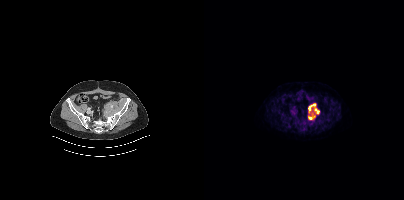
Technique: Two-panel axial: CT | PSMA PET, [18F]PSMA-1007 tracer. PET matrix 200×200, 4.1 mm in-plane voxel size.
Findings: Coordinates are pixels of the whole 404×200 image, on the PET (right) panel. PSMA-avid tumor lesion bounding box (x1, y1, x2, y2): x1=308 y1=103 x2=319 y2=119.